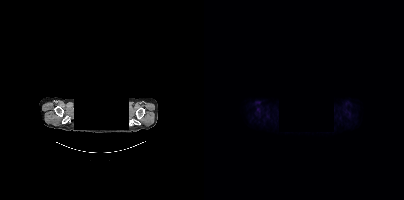
{"modality":"PSMA PET/CT","view":"axial","tracer":"[18F]PSMA-1007","image_size":[404,200],"boxes_on":"pet_panel","coord_format":"x0,y0,x1,y1","psma_avid_lesions":false,"redaction":"facial region redacted"}